modality: PSMA PET/CT | tracer: 68Ga | view: axial | PET matrix: 200×200
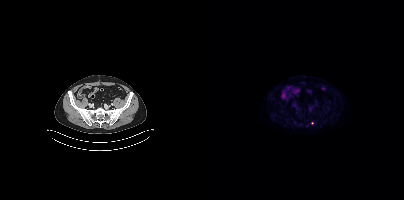
Coordinates are pixels of the whole 404×200 image, on the PET (right) panel. Small PSMA-avid focus (2 to 4 PET voxels across) near (center x, center y): (312, 122).